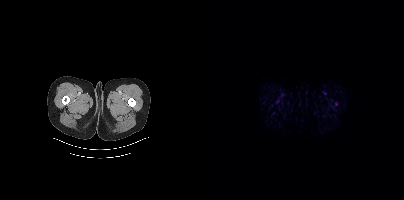
Technique: Paired axial CT (left) and PSMA PET (right), 18F-PSMA tracer. acquired on Siemens Biograph mCT Flow 20.
Findings: Only PSMA-avid lesion pieces thinner than 2 PET voxels on this slice (not listed).